Technique: Left: CT. Right: PSMA PET, same axial level, 68Ga tracer. slice position z = -704 mm.
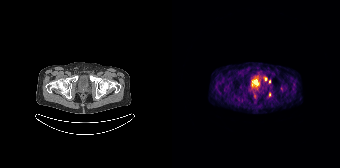
Findings: Coordinates are pixels of the whole 340×168 image, on the PET (right) panel. PSMA-avid tumor lesion bounding box (x0, y0)-(x1, y1): (263, 76)-(267, 81). Small PSMA-avid foci (2 to 4 PET voxels across) near (center x, center y): (269, 81); (269, 94).